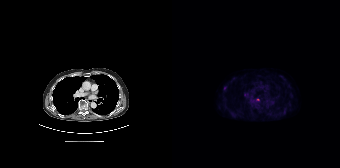
Left: CT. Right: PSMA PET, same axial level, [18F]PSMA-1007 tracer. Slice 114 of 165. Coordinates are pixels of the whole 340×168 image, on the PET (right) panel. Small PSMA-avid foci (2 to 4 PET voxels across) near (center x, center y): (224, 87); (257, 99).